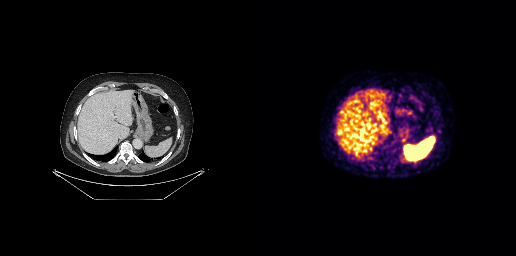
No tumor lesions annotated on this slice.